modality: PSMA PET/CT | tracer: 18F | view: axial | PET matrix: 168×168
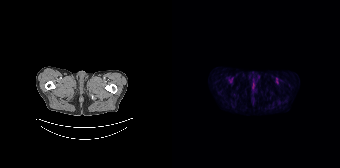
Negative for PSMA-avid disease on this slice.